modality: PSMA PET/CT | tracer: [18F]PSMA-1007 | view: axial
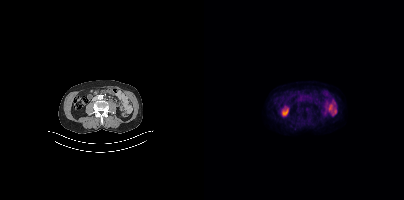
Coordinates are pixels of the whole 404×200 image, on the PET (right) panel. Small PSMA-avid focus (2 to 4 PET voxels across) near (center x, center y): (307, 108).